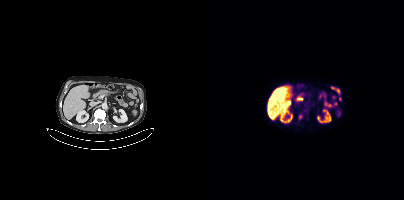
Coordinates are pixels of the whole 404×200 image, on the PET (right) panel. PSMA-avid tumor lesion bounding boxes:
| # | x0 | y0 | x1 | y1 |
|---|---|---|---|---|
| 1 | 299 | 115 | 301 | 119 |
Two-panel axial: CT | PSMA PET, [18F]PSMA-1007 tracer. PET matrix 200×200, 4.1 mm in-plane voxel size.